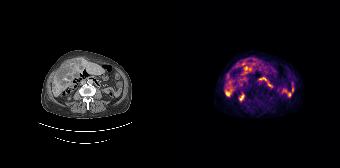
Coordinates are pixels of the whole 340×168 image, on the PET (right) panel. (showing 5 of 6 foci) PSMA-avid tumor lesion bounding boxes (x0, y0)-(x1, y1): (225, 88)-(232, 96) / (244, 66)-(249, 71) / (240, 77)-(246, 81) / (250, 62)-(255, 66). Small PSMA-avid focus (2 to 4 PET voxels across) near (center x, center y): (241, 64).